- Left: CT. Right: PSMA PET, same axial level, [18F]PSMA-1007 tracer
- acquired on Siemens Biograph mCT Flow 20
- slice 144 of 401
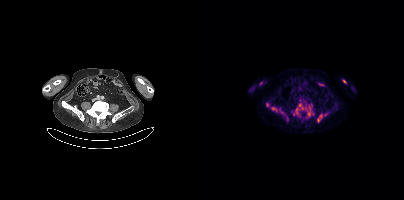
Findings: Coordinates are pixels of the whole 404×200 image, on the PET (right) panel. (showing 9 of 10 foci) PSMA-avid tumor lesion bounding boxes (x0,y0,x1,y1): [293,103,314,117] [317,114,322,122] [271,107,277,112] [279,108,284,114]. Small PSMA-avid foci (2 to 4 PET voxels across) near (center x, center y): (267, 104) (344, 81) (287, 118) (325, 114) (311, 105).